modality: PSMA PET/CT | tracer: [18F]PSMA-1007 | view: axial | PET matrix: 200×200
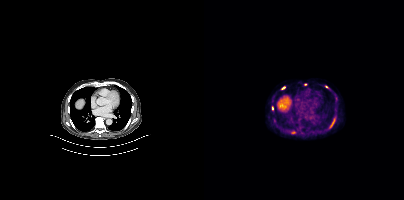
Coordinates are pixels of the whole 404×200 image, on the PET (right) panel. PSMA-avid tumor lesion bounding box (x0,y0,x1,y1): [330,119,334,127]. Small PSMA-avid foci (2 to 4 PET voxels across) near (center x, center y): (272, 107), (283, 88), (326, 86), (293, 132), (305, 84).